- the head region is masked for de-identification
- Left: CT. Right: PSMA PET, same axial level, 18F tracer
- acquired on Siemens Biograph mCT Flow 20
- slice position z = -963 mm
- PET matrix 200×200, 4.1 mm in-plane voxel size
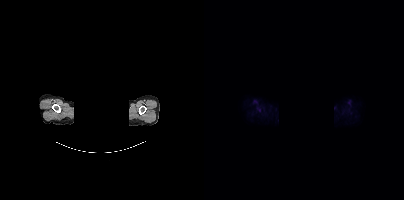
Findings: Negative for PSMA-avid disease on this slice.